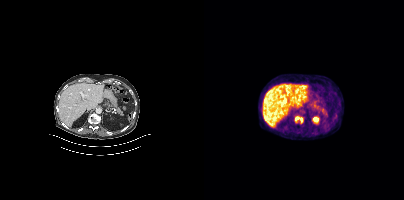
{"modality":"PSMA PET/CT","view":"axial","tracer":"18F-PSMA","image_size":[404,200],"boxes_on":"pet_panel","coord_format":"x0,y0,x1,y1","lesion_bboxes":[[295,117,302,121]]}